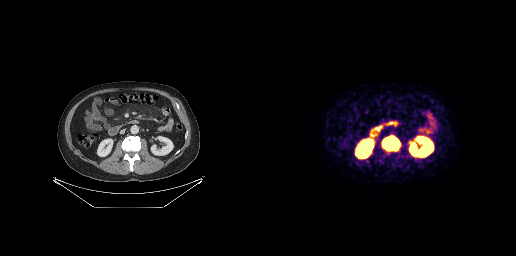
Coordinates are pixels of the whole 516×256 image, on the PET (right) panel. PSMA-avid tumor lesion bounding box (x0,y0,x1,y1): [382,136,399,150].
modality: PSMA PET/CT | tracer: [68Ga]Ga-PSMA-11 | view: axial | PET matrix: 256×256